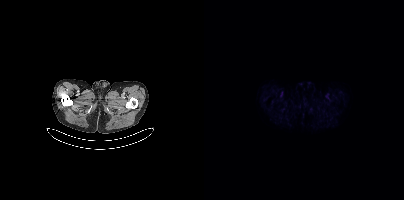
modality: PSMA PET/CT | tracer: [18F]PSMA-1007 | view: axial
Negative for PSMA-avid disease on this slice.